Two-panel axial: CT | PSMA PET, 18F-PSMA tracer. Acquired on Siemens Biograph mCT Flow 20.
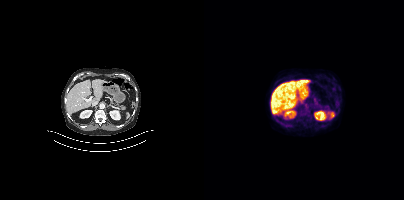
Negative for PSMA-avid disease on this slice.